Two-panel axial: CT | PSMA PET, 18F tracer. Acquired on Siemens Biograph mCT Flow 20.
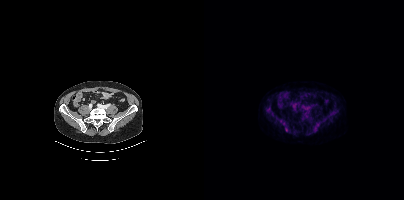
This slice has no annotated PSMA-avid lesion.